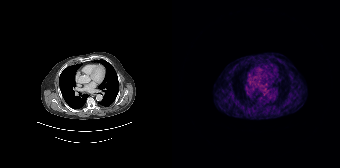
Technique: Paired axial CT (left) and PSMA PET (right), 68Ga-PSMA tracer. PET matrix 168×168, 4.1 mm in-plane voxel size.
Findings: No PSMA-avid tumor lesions on this slice.